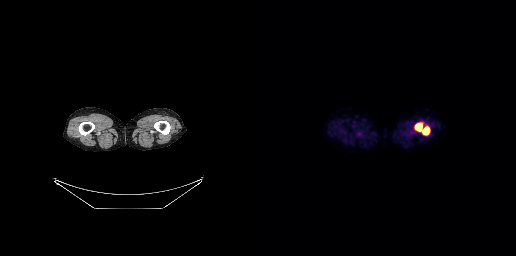
Findings: Coordinates are pixels of the whole 516×256 image, on the PET (right) panel. PSMA-avid tumor lesion bounding box (x0,y0,x1,y1): [415,123,429,135].
- Paired axial CT (left) and PSMA PET (right), [18F]PSMA-1007 tracer